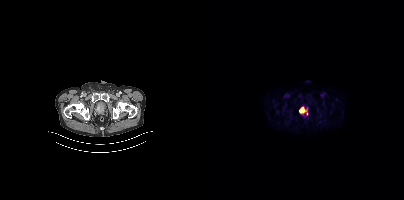
{"image_size":[404,200],"boxes_on":"pet_panel","coord_format":"x0,y0,x1,y1","lesion_bboxes":[[300,107,308,115]],"modality":"PSMA PET/CT","view":"axial","tracer":"[18F]PSMA-1007"}